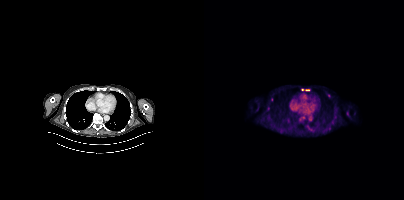
modality: PSMA PET/CT | tracer: 18F-PSMA | view: axial
Coordinates are pixels of the whole 404×200 image, on the PET (right) panel. PSMA-avid tumor lesion bounding box (x1, y1, x2, y2): x1=305 y1=89 x2=309 y2=90. Small PSMA-avid foci (2 to 4 PET voxels across) near (center x, center y): (302, 89) / (328, 95).